- Paired axial CT (left) and PSMA PET (right), 68Ga-PSMA tracer
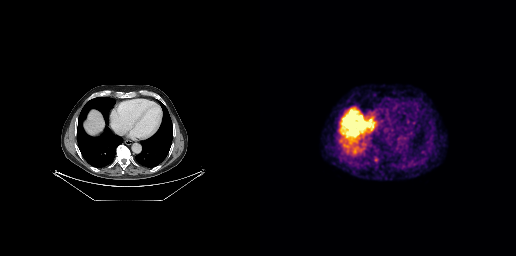
Findings: Coordinates are pixels of the whole 516×256 image, on the PET (right) panel. Small PSMA-avid focus (2 to 4 PET voxels across) near (center x, center y): (376, 159).